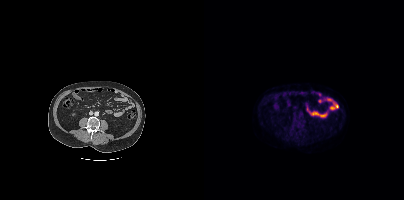
Negative for PSMA-avid disease on this slice.